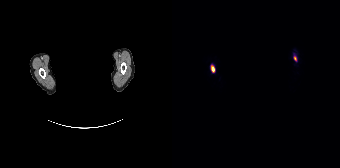
Paired axial CT (left) and PSMA PET (right), 18F-PSMA tracer. A rectangle over the head was blacked out to remove identifiable facial features.
Coordinates are pixels of the whole 340×168 image, on the PET (right) panel. PSMA-avid tumor lesion bounding boxes:
| # | x0 | y0 | x1 | y1 |
|---|---|---|---|---|
| 1 | 210 | 64 | 215 | 72 |
| 2 | 294 | 56 | 296 | 61 |